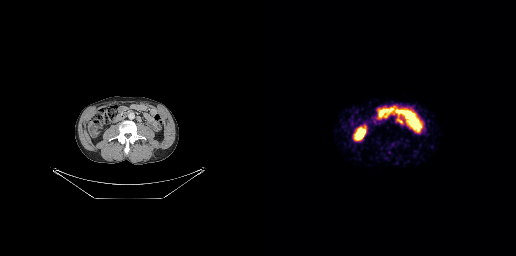
No tumor lesions annotated on this slice. Left: CT. Right: PSMA PET, same axial level, 68Ga tracer. PET matrix 256×256, 2.7 mm in-plane voxel size.